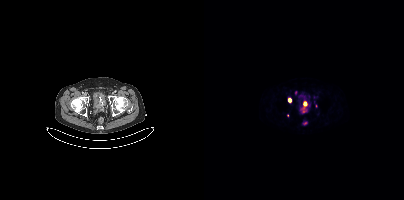
Coordinates are pixels of the whole 404×200 image, on the PET (right) panel. PSMA-avid tumor lesion bounding box (x1, y1, x2, y2): x1=300 y1=102 x2=307 y2=112. Small PSMA-avid foci (2 to 4 PET voxels across) near (center x, center y): (289, 99); (296, 92); (304, 124); (316, 105); (287, 115).